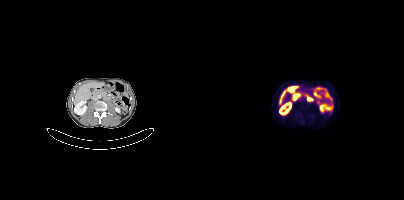
{"modality":"PSMA PET/CT","view":"axial","tracer":"[18F]PSMA-1007","image_size":[404,200],"boxes_on":"pet_panel","coord_format":"x0,y0,x1,y1","psma_avid_lesions":false}